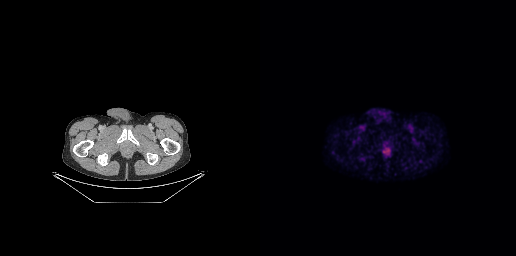
Coordinates are pixels of the whole 516×256 image, on the PET (right) panel. PSMA-avid tumor lesion bounding box (x0, y0)-(x1, y1): (381, 145)-(390, 154).